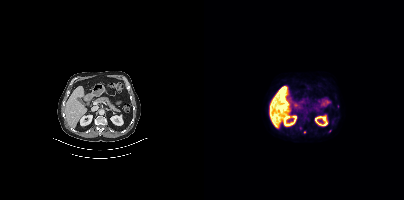
{"modality":"PSMA PET/CT","view":"axial","tracer":"18F","image_size":[404,200],"boxes_on":"pet_panel","coord_format":"x0,y0,x1,y1","partial":true,"lesion_bboxes":[],"small_foci_centers":[[304,132]]}